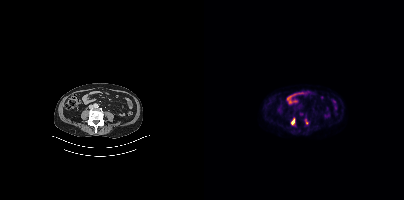
Left: CT. Right: PSMA PET, same axial level, 18F-PSMA tracer. Acquired on Siemens Biograph mCT Flow 20. Slice position z = -756 mm. Coordinates are pixels of the whole 404×200 image, on the PET (right) panel. Small PSMA-avid focus (2 to 4 PET voxels across) near (center x, center y): (292, 122).